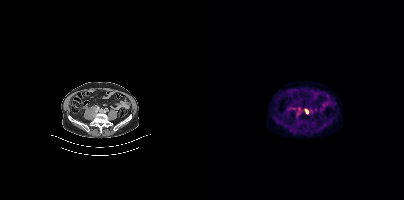
Coordinates are pixels of the whole 404×200 image, on the PET (right) panel. PSMA-avid tumor lesion bounding box (x0, y0)-(x1, y1): (305, 109)-(308, 113).